Left: CT. Right: PSMA PET, same axial level, [18F]PSMA-1007 tracer. Slice position z = -848 mm.
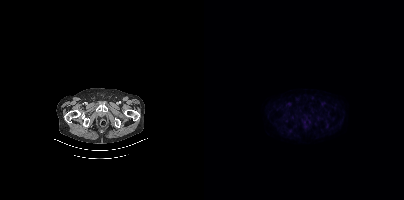
No PSMA-avid tumor lesions on this slice.